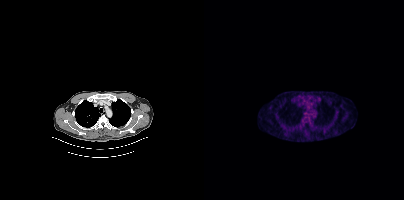
This slice has no annotated PSMA-avid lesion.